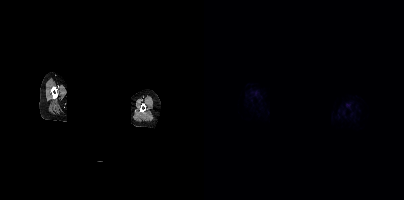
{"modality":"PSMA PET/CT","view":"axial","tracer":"68Ga","image_size":[404,200],"boxes_on":"pet_panel","coord_format":"x0,y0,x1,y1","psma_avid_lesions":false,"de-identification":"privacy mask over head"}